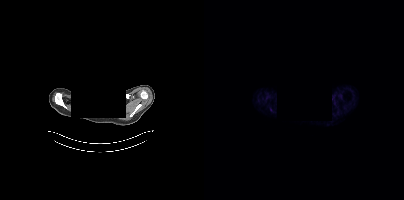
No PSMA-avid tumor lesions on this slice. Facial anatomy redacted by setting a rectangular region of the head to black. Two-panel axial: CT | PSMA PET, 68Ga-PSMA tracer. Acquired on Siemens Biograph mCT Flow 20. Slice 383 of 429.